Technique: Left: CT. Right: PSMA PET, same axial level, 18F tracer. acquired on Siemens Biograph mCT Flow 20. PET matrix 200×200, 4.1 mm in-plane voxel size.
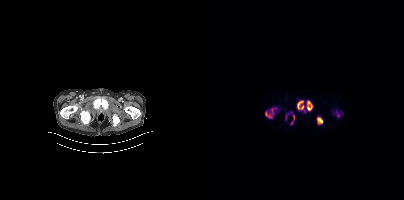
Findings: Coordinates are pixels of the whole 404×200 image, on the PET (right) panel. PSMA-avid tumor lesion bounding boxes (x1, y1, x2, y2): x1=265 y1=107 x2=276 y2=118 / x1=297 y1=100 x2=303 y2=109 / x1=307 y1=101 x2=312 y2=110 / x1=317 y1=117 x2=322 y2=123 / x1=293 y1=115 x2=294 y2=119. Small PSMA-avid focus (2 to 4 PET voxels across) near (center x, center y): (291, 122).